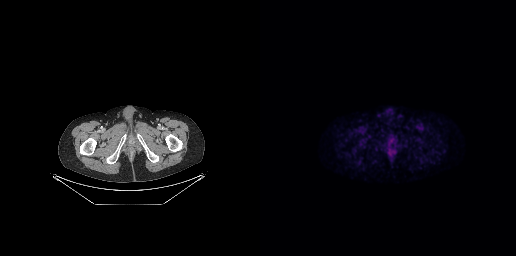
No tumor lesions annotated on this slice. Paired axial CT (left) and PSMA PET (right), 18F tracer. Acquired on GE Discovery 690. PET matrix 256×256, 2.7 mm in-plane voxel size.